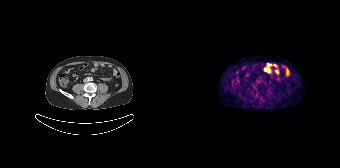
{"modality":"PSMA PET/CT","view":"axial","tracer":"[68Ga]Ga-PSMA-11","image_size":[340,168],"boxes_on":"pet_panel","coord_format":"x0,y0,x1,y1","psma_avid_lesions":false}